Paired axial CT (left) and PSMA PET (right), 18F tracer. Acquired on Siemens Biograph mCT Flow 20. PET matrix 200×200, 4.1 mm in-plane voxel size.
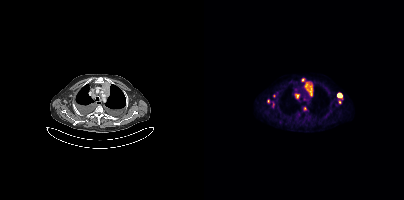
Coordinates are pixels of the whole 404×200 image, on the PET (right) panel. PSMA-avid tumor lesion bounding boxes (x0, y0)-(x1, y1): (305, 82)-(312, 96) | (337, 93)-(342, 99) | (295, 94)-(299, 98) | (267, 99)-(270, 103). Small PSMA-avid foci (2 to 4 PET voxels across) near (center x, center y): (339, 101) | (303, 79) | (273, 103) | (274, 96) | (305, 108).